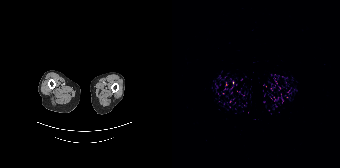
This slice has no annotated PSMA-avid lesion.
modality: PSMA PET/CT | tracer: [68Ga]Ga-PSMA-11 | view: axial